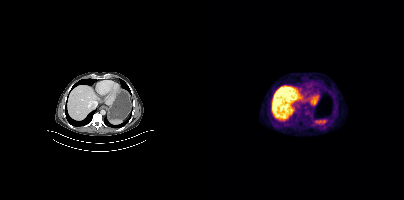
Findings: This slice has no annotated PSMA-avid lesion.
Technique: Left: CT. Right: PSMA PET, same axial level, [18F]PSMA-1007 tracer. acquired on Siemens Biograph mCT Flow 20. slice 266 of 429. PET matrix 200×200, 4.1 mm in-plane voxel size.